modality: PSMA PET/CT | tracer: 18F-PSMA | view: axial
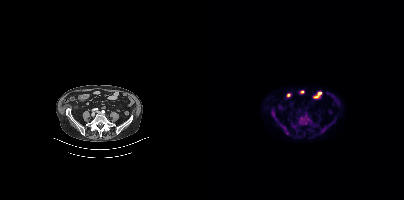
Coordinates are pixels of the whole 404×200 image, on the PET (right) panel. PSMA-avid tumor lesion bounding boxes (x0,y0,x1,y1): [299,115,309,124] [280,123,286,132]. Small PSMA-avid focus (2 to 4 PET voxels across) near (center x, center y): (276, 120).